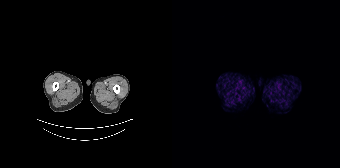
Technique: Two-panel axial: CT | PSMA PET, [68Ga]Ga-PSMA-11 tracer. acquired on Siemens Biograph 64-4R TruePoint. slice position z = -1428 mm.
Findings: This slice has no annotated PSMA-avid lesion.